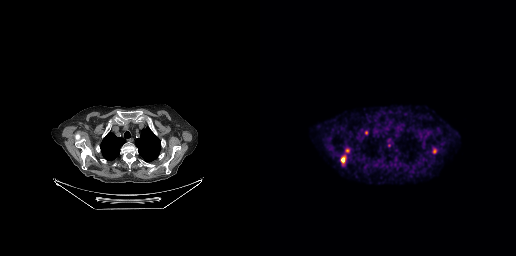
{"modality":"PSMA PET/CT","view":"axial","tracer":"18F","image_size":[516,256],"boxes_on":"pet_panel","coord_format":"x0,y0,x1,y1","lesion_bboxes":[[341,157,345,162]],"small_foci_centers":[[366,132],[347,150]]}